- Left: CT. Right: PSMA PET, same axial level, 18F-PSMA tracer
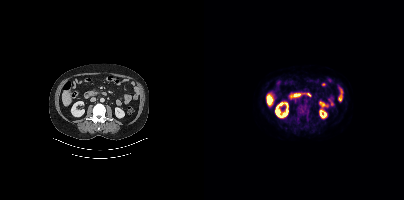
Findings: Coordinates are pixels of the whole 404×200 image, on the PET (right) panel. PSMA-avid tumor lesion bounding boxes (x1, y1, x2, y2): x1=297 y1=103 x2=309 y2=119 / x1=295 y1=119 x2=299 y2=123.